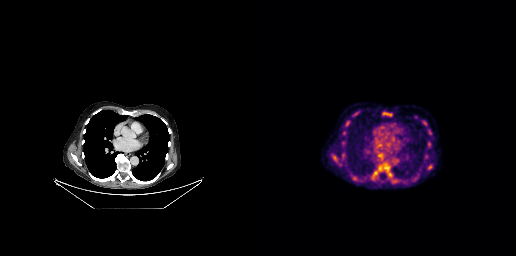
Coordinates are pixels of the whole 516×256 image, on the PET (right) panel. (showing 8 of 10 foci) PSMA-avid tumor lesion bounding boxes (x0,y0,x1,y1): [388,176,395,183] [332,155,337,161] [383,113,388,114]. Small PSMA-avid foci (2 to 4 PET voxels across) near (center x, center y): (429, 131) (357, 112) (343, 155) (344, 133) (390, 114).